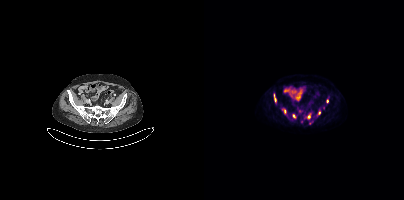
Coordinates are pixels of the whole 404×200 image, on the PET (right) panel. (showing 8 of 10 foci) PSMA-avid tumor lesion bounding boxes (x0,y0,x1,y1): [274,94,276,101] [308,115,310,119]. Small PSMA-avid foci (2 to 4 PET voxels across) near (center x, center y): (319, 112) (284, 111) (294, 116) (327, 101) (301, 121) (309, 123).